modality: PSMA PET/CT | tracer: 18F-PSMA | view: axial | PET matrix: 200×200
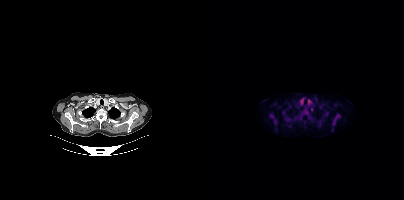
Coordinates are pixels of the whole 404×200 image, on the PET (right) panel. PSMA-avid tumor lesion bounding boxes (x1, y1, x2, y2): x1=332 y1=115 x2=339 y2=126 / x1=270 y1=114 x2=276 y2=124. Small PSMA-avid foci (2 to 4 PET voxels across) near (center x, center y): (311, 109) / (283, 112).